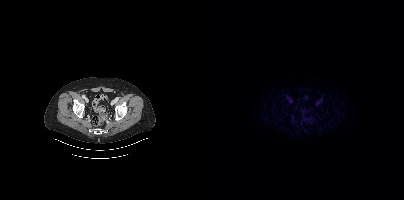
Two-panel axial: CT | PSMA PET, 18F tracer. Acquired on Siemens Biograph mCT Flow 20. PET matrix 200×200, 4.1 mm in-plane voxel size. This slice has no annotated PSMA-avid lesion.